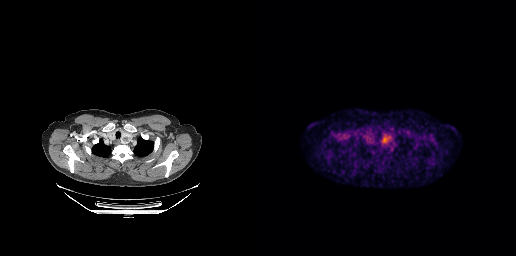
{"modality":"PSMA PET/CT","view":"axial","tracer":"18F","image_size":[516,256],"boxes_on":"pet_panel","coord_format":"x0,y0,x1,y1","psma_avid_lesions":false}